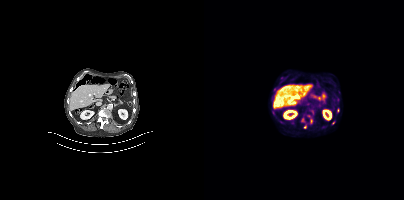
Findings: Coordinates are pixels of the whole 404×200 image, on the PET (right) panel. (showing 9 of 10 foci) PSMA-avid tumor lesion bounding boxes (x1, y1, x2, y2): x1=278 y1=119 x2=284 y2=124 | x1=310 y1=119 x2=312 y2=123 | x1=271 y1=97 x2=272 y2=102. Small PSMA-avid foci (2 to 4 PET voxels across) near (center x, center y): (302, 119) | (333, 122) | (338, 110) | (308, 103) | (308, 115) | (305, 127).
Technique: Left: CT. Right: PSMA PET, same axial level, [18F]PSMA-1007 tracer. PET matrix 200×200, 4.1 mm in-plane voxel size.